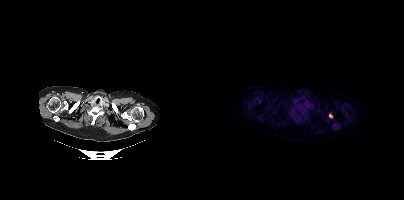
Findings: Coordinates are pixels of the whole 404×200 image, on the PET (right) panel. PSMA-avid tumor lesion bounding box (x0,y0,x1,y1): [329,114,332,118].
Technique: Two-panel axial: CT | PSMA PET, [18F]PSMA-1007 tracer. acquired on Siemens Biograph mCT Flow 20. slice 395 of 462. PET matrix 200×200, 4.1 mm in-plane voxel size.